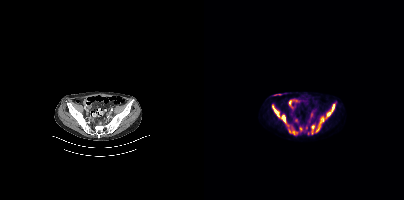
Two-panel axial: CT | PSMA PET, 18F tracer. Slice 142 of 466. PET matrix 200×200, 4.1 mm in-plane voxel size. Coordinates are pixels of the whole 404×200 image, on the PET (right) panel. (showing 7 of 9 foci) PSMA-avid tumor lesion bounding boxes (x0,y0,x1,y1): [272,104,289,126] [326,104,334,118] [320,117,324,123] [316,127,319,131]. Small PSMA-avid foci (2 to 4 PET voxels across) near (center x, center y): (313, 126) (293, 133) (300, 128).